Technique: Two-panel axial: CT | PSMA PET, [18F]PSMA-1007 tracer. PET matrix 200×200, 4.1 mm in-plane voxel size.
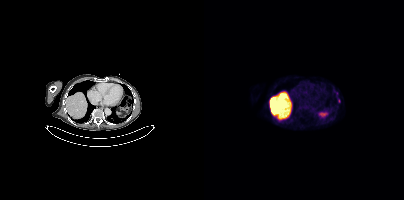
Findings: Coordinates are pixels of the whole 404×200 image, on the PET (right) panel. Small PSMA-avid foci (2 to 4 PET voxels across) near (center x, center y): (336, 93) / (339, 100).